modality: PSMA PET/CT | tracer: 68Ga-PSMA | view: axial | PET matrix: 256×256
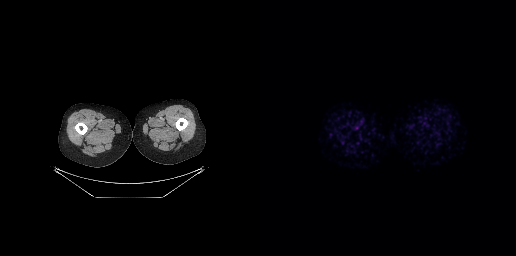
No PSMA-avid tumor lesions on this slice.